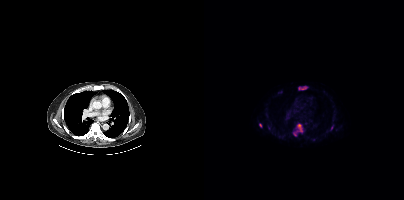
Findings: Coordinates are pixels of the whole 404×200 image, on the PET (right) panel. (showing 4 of 6 foci) PSMA-avid tumor lesion bounding boxes (x0,y0,x1,y1): [297,124,303,131] [298,86,307,89] [259,123,261,127]. Small PSMA-avid focus (2 to 4 PET voxels across) near (center x, center y): (295, 134).
Technique: Paired axial CT (left) and PSMA PET (right), [18F]PSMA-1007 tracer. acquired on Siemens Biograph mCT Flow 20.